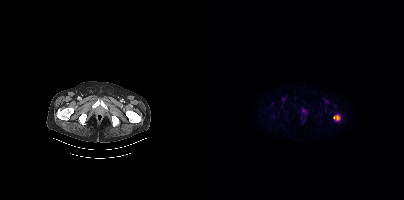
Paired axial CT (left) and PSMA PET (right), [18F]PSMA-1007 tracer. Acquired on Siemens Biograph mCT Flow 20. PET matrix 200×200, 4.1 mm in-plane voxel size. Coordinates are pixels of the whole 404×200 image, on the PET (right) panel. PSMA-avid tumor lesion bounding box (x1, y1, x2, y2): x1=334 y1=115 x2=339 y2=119. Small PSMA-avid focus (2 to 4 PET voxels across) near (center x, center y): (282, 99).